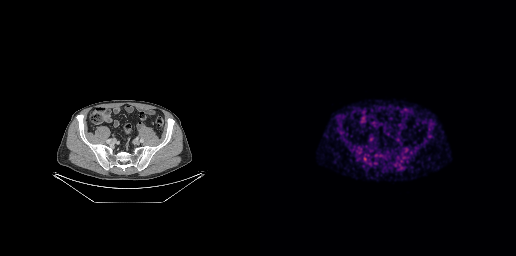
No PSMA-avid tumor lesions on this slice.